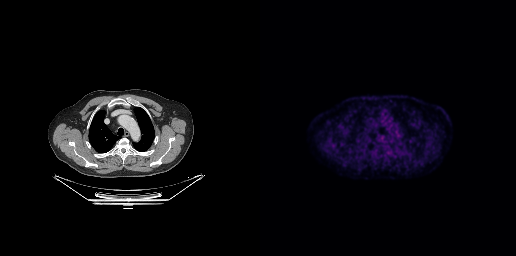
No tumor lesions annotated on this slice.